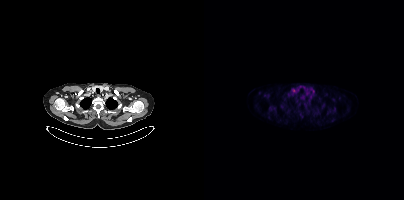
Coordinates are pixels of the whole 404×200 image, on the PET (right) panel. Small PSMA-avid foci (2 to 4 PET voxels across) near (center x, center y): (293, 90) | (313, 90).
modality: PSMA PET/CT | tracer: 18F | view: axial | PET matrix: 200×200